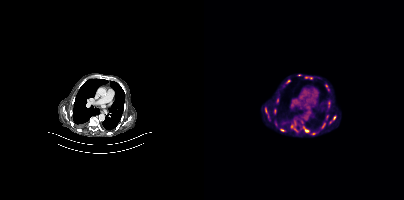
{"modality":"PSMA PET/CT","view":"axial","tracer":"18F","image_size":[404,200],"boxes_on":"pet_panel","coord_format":"x0,y0,x1,y1","partial":true,"lesion_bboxes":[[291,120,298,131],[265,107,270,120],[302,126,308,132],[274,109,276,113],[333,116,335,120]],"small_foci_centers":[[277,101],[324,124],[301,122],[330,122]]}